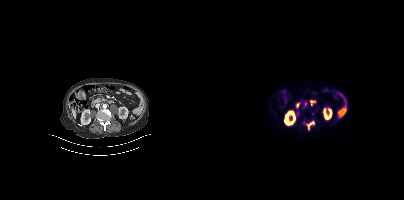
Coordinates are pixels of the whole 404×200 image, on the PET (right) panel. (showing 2 of 3 foci) PSMA-avid tumor lesion bounding box (x0, y0)-(x1, y1): (306, 121)-(314, 130). Small PSMA-avid focus (2 to 4 PET voxels across) near (center x, center y): (305, 102).